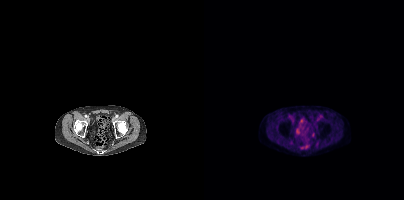
{"image_size":[404,200],"boxes_on":"pet_panel","coord_format":"x0,y0,x1,y1","psma_avid_lesions":false,"modality":"PSMA PET/CT","view":"axial","tracer":"[18F]PSMA-1007"}